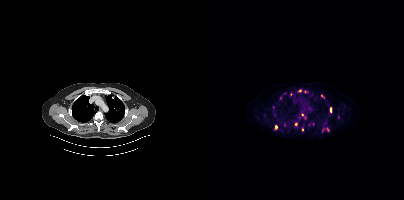
Technique: Paired axial CT (left) and PSMA PET (right), 18F tracer. acquired on Siemens Biograph mCT Flow 20. slice 339 of 444.
Findings: Coordinates are pixels of the whole 404×200 image, on the PET (right) panel. (showing 7 of 9 foci) PSMA-avid tumor lesion bounding box (x0,y0,x1,y1): [330,107,331,112]. Small PSMA-avid foci (2 to 4 PET voxels across) near (center x, center y): (276, 126); (296, 124); (321, 95); (302, 114); (302, 129); (299, 90).